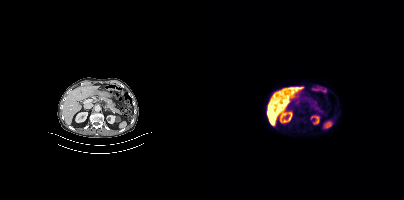
Negative for PSMA-avid disease on this slice. Left: CT. Right: PSMA PET, same axial level, 18F tracer. Slice 216 of 421. PET matrix 200×200, 4.1 mm in-plane voxel size.